- Two-panel axial: CT | PSMA PET, 18F-PSMA tracer
- PET matrix 200×200, 4.1 mm in-plane voxel size
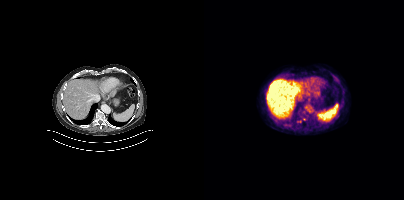
Findings: Only PSMA-avid lesion pieces thinner than 2 PET voxels on this slice (not listed).